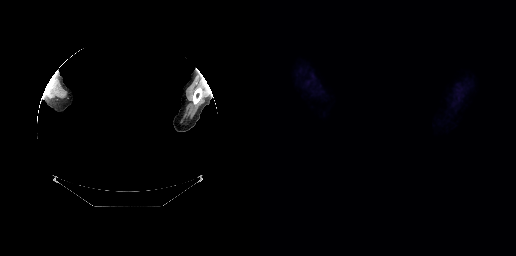
{"modality":"PSMA PET/CT","view":"axial","tracer":"[18F]PSMA-1007","image_size":[516,256],"boxes_on":"pet_panel","coord_format":"x0,y0,x1,y1","de-identification":"head region blanked (face removed)","psma_avid_lesions":false}